Paired axial CT (left) and PSMA PET (right), 18F tracer. PET matrix 200×200, 4.1 mm in-plane voxel size.
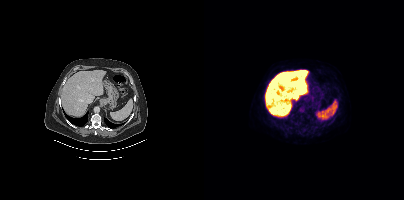
This slice has no annotated PSMA-avid lesion.